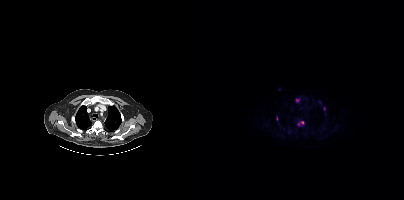
Coordinates are pixels of the whole 404×200 image, on the PET (right) panel. (showing 3 of 5 foci) Small PSMA-avid foci (2 to 4 PET voxels across) near (center x, center y): (297, 100) | (302, 122) | (324, 108).